modality: PSMA PET/CT | tracer: 68Ga-PSMA | view: axial
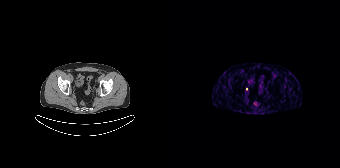
Coordinates are pixels of the whole 340×168 image, on the PET (right) panel. Small PSMA-avid focus (2 to 4 PET voxels across) near (center x, center y): (246, 89).